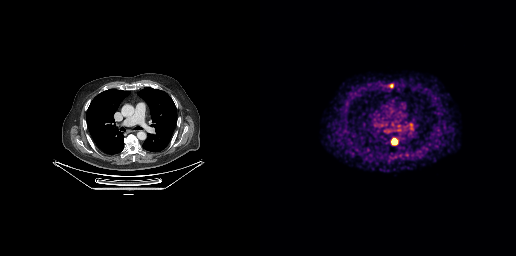
Coordinates are pixels of the whole 516×256 image, on the PET (right) panel. PSMA-avid tumor lesion bounding boxes (x1, y1, x2, y2): x1=392 y1=139 x2=397 y2=144 | x1=389 y1=84 x2=393 y2=87.